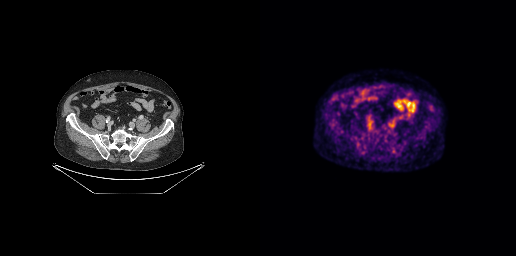
Two-panel axial: CT | PSMA PET, [18F]PSMA-1007 tracer. No tumor lesions annotated on this slice.